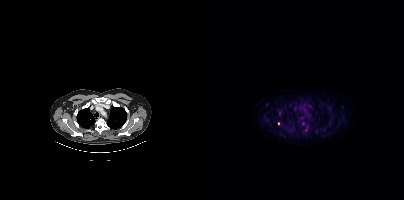
Coordinates are pixels of the whole 404×200 image, on the PET (right) panel. (showing 3 of 4 foci) PSMA-avid tumor lesion bounding box (x1, y1, x2, y2): x1=305 y1=126 x2=307 y2=131. Small PSMA-avid foci (2 to 4 PET voxels across) near (center x, center y): (303, 123) | (278, 123).
modality: PSMA PET/CT | tracer: 18F | view: axial | PET matrix: 200×200